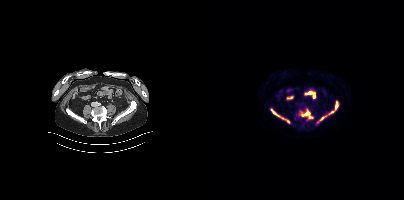
Coordinates are pixels of the whole 404×200 image, on the PET (right) panel. (showing 6 of 8 foci) PSMA-avid tumor lesion bounding boxes (x0, y0)-(x1, y1): (302, 110)-(313, 120) / (319, 110)-(334, 120) / (271, 109)-(279, 117) / (335, 104)-(337, 108). Small PSMA-avid foci (2 to 4 PET voxels across) near (center x, center y): (288, 121) / (336, 101).